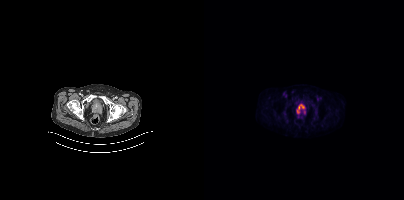
{"modality":"PSMA PET/CT","view":"axial","tracer":"18F-PSMA","image_size":[404,200],"boxes_on":"pet_panel","coord_format":"x0,y0,x1,y1","lesion_bboxes":[[297,104,304,113]]}